Technique: Two-panel axial: CT | PSMA PET, [18F]PSMA-1007 tracer. acquired on Siemens Biograph mCT Flow 20. slice 74 of 427. PET matrix 200×200, 4.1 mm in-plane voxel size.
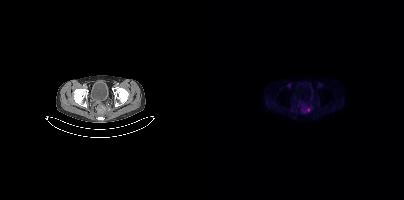
Findings: Coordinates are pixels of the whole 404×200 image, on the PET (right) panel. PSMA-avid tumor lesion bounding box (x0, y0)-(x1, y1): (302, 108)-(310, 112).